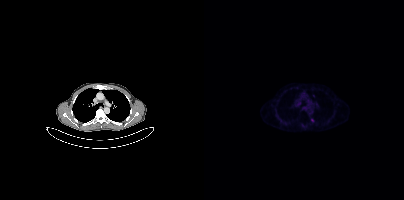
Only PSMA-avid lesion pieces thinner than 2 PET voxels on this slice (not listed).